Technique: Two-panel axial: CT | PSMA PET, [18F]PSMA-1007 tracer. acquired on Siemens Biograph mCT Flow 20. slice 218 of 421.
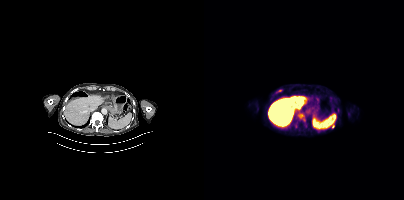
Findings: Coordinates are pixels of the whole 404×200 image, on the PET (right) panel. Small PSMA-avid foci (2 to 4 PET voxels across) near (center x, center y): (333, 126); (318, 130).